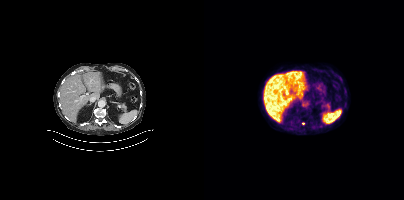
Coordinates are pixels of the whole 404×200 image, on the PET (right) panel. Small PSMA-avid focus (2 to 4 PET voxels across) near (center x, center y): (303, 123). Paired axial CT (left) and PSMA PET (right), 18F tracer. Acquired on Siemens Biograph mCT Flow 20. PET matrix 200×200, 4.1 mm in-plane voxel size.